Two-panel axial: CT | PSMA PET, [18F]PSMA-1007 tracer. PET matrix 256×256, 2.7 mm in-plane voxel size.
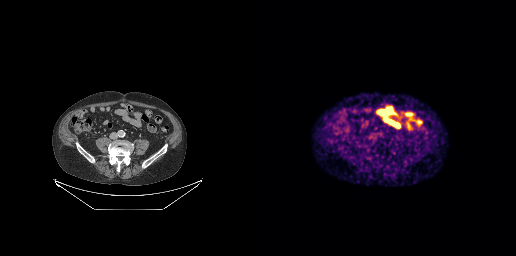
Negative for PSMA-avid disease on this slice.